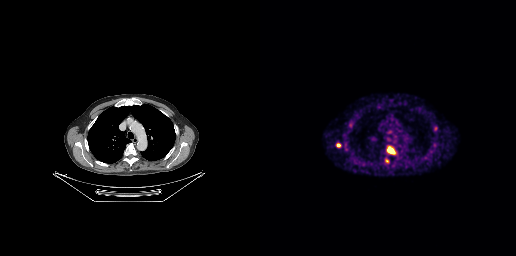
Coordinates are pixels of the whole 516×256 image, on the PET (right) panel. PSMA-avid tumor lesion bounding boxes (x0, y0)-(x1, y1): (387, 147)-(394, 153) | (336, 143)-(340, 146). Small PSMA-avid focus (2 to 4 PET voxels across) near (center x, center y): (387, 160). Left: CT. Right: PSMA PET, same axial level, 68Ga-PSMA tracer. Slice position z = -406 mm.